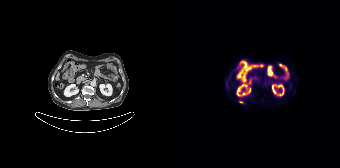
{"modality":"PSMA PET/CT","view":"axial","tracer":"18F","image_size":[340,168],"boxes_on":"pet_panel","coord_format":"x0,y0,x1,y1","lesion_bboxes":[[238,101,243,103]]}